Technique: Left: CT. Right: PSMA PET, same axial level, 18F tracer. acquired on Siemens Biograph mCT Flow 20.
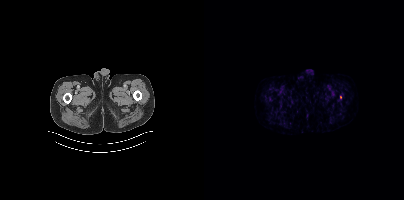
Findings: Coordinates are pixels of the whole 404×200 image, on the PET (right) panel. Small PSMA-avid focus (2 to 4 PET voxels across) near (center x, center y): (340, 97).